- Two-panel axial: CT | PSMA PET, 18F-PSMA tracer
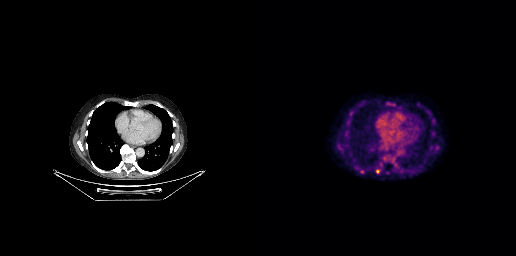
Findings: Coordinates are pixels of the whole 516×256 image, on the PET (right) panel. Small PSMA-avid foci (2 to 4 PET voxels across) near (center x, center y): (377, 171) | (362, 171).